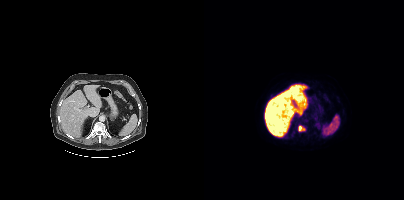
Coordinates are pixels of the whole 404×200 image, on the PET (right) panel. PSMA-avid tumor lesion bounding box (x0, y0)-(x1, y1): (298, 125)-(305, 131).